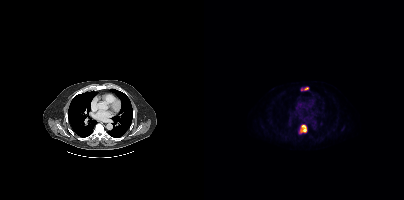
Left: CT. Right: PSMA PET, same axial level, 18F tracer. Acquired on Siemens Biograph mCT Flow 20. PET matrix 200×200, 4.1 mm in-plane voxel size. Coordinates are pixels of the whole 404×200 image, on the PET (right) panel. PSMA-avid tumor lesion bounding boxes (x0,y0,x1,y1): [299,125,306,133] [304,87,308,90]. Small PSMA-avid focus (2 to 4 PET voxels across) near (center x, center y): (301, 89).